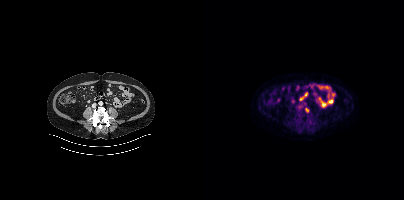
modality: PSMA PET/CT | tracer: [18F]PSMA-1007 | view: axial | PET matrix: 200×200
Coordinates are pixels of the whole 404×200 image, on the PET (right) panel. Small PSMA-avid focus (2 to 4 PET voxels across) near (center x, center y): (306, 109).